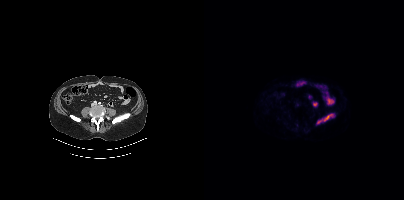
Two-panel axial: CT | PSMA PET, 18F tracer. Slice 165 of 450. PET matrix 200×200, 4.1 mm in-plane voxel size. Coordinates are pixels of the whole 404×200 image, on the PET (right) panel. PSMA-avid tumor lesion bounding boxes (x0, y0)-(x1, y1): (324, 114)-(333, 120); (317, 120)-(322, 123).